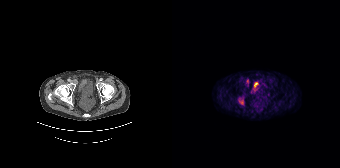
{"modality":"PSMA PET/CT","view":"axial","tracer":"68Ga","image_size":[340,168],"boxes_on":"pet_panel","coord_format":"x0,y0,x1,y1","lesion_bboxes":[[238,98,244,104]],"small_foci_centers":[[247,81]]}